Technique: Two-panel axial: CT | PSMA PET, 18F tracer. slice 367 of 401. PET matrix 200×200, 4.1 mm in-plane voxel size.
Note: A rectangular block over the head has been blanked out for de-identification.
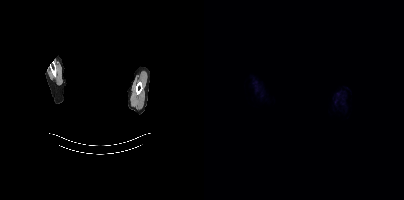
Findings: This slice has no annotated PSMA-avid lesion.